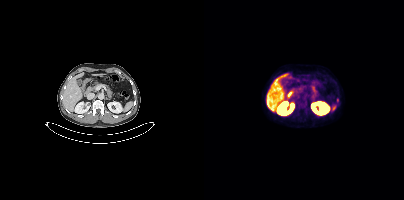
- Paired axial CT (left) and PSMA PET (right), 18F-PSMA tracer
- slice 231 of 448
- PET matrix 200×200, 4.1 mm in-plane voxel size
Findings: Coordinates are pixels of the whole 404×200 image, on the PET (right) panel. PSMA-avid tumor lesion bounding box (x0, y0)-(x1, y1): (337, 98)-(338, 102).